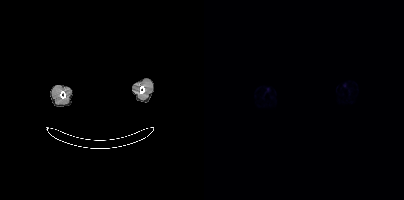
{"image_size":[404,200],"boxes_on":"pet_panel","coord_format":"x0,y0,x1,y1","psma_avid_lesions":false,"modality":"PSMA PET/CT","view":"axial","tracer":"[68Ga]Ga-PSMA-11","de-identification":"rectangular block over head set to black"}